Technique: Paired axial CT (left) and PSMA PET (right), [18F]PSMA-1007 tracer.
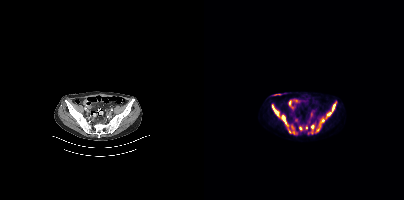
Findings: Coordinates are pixels of the whole 404×200 image, on the PET (right) panel. PSMA-avid tumor lesion bounding boxes (x0, y0)-(x1, y1): (271, 104)-(290, 132) | (326, 102)-(336, 118) | (321, 118)-(324, 122). Small PSMA-avid foci (2 to 4 PET voxels across) near (center x, center y): (312, 126) | (300, 128) | (306, 127) | (317, 129).